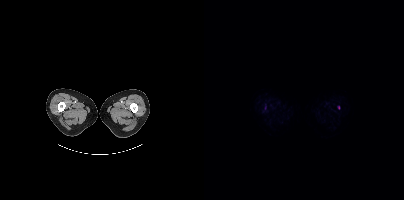
{"modality":"PSMA PET/CT","view":"axial","tracer":"[18F]PSMA-1007","image_size":[404,200],"boxes_on":"pet_panel","coord_format":"x0,y0,x1,y1","lesion_bboxes":[],"small_foci_centers":[[338,107]]}